modality: PSMA PET/CT | tracer: 68Ga | view: axial | PET matrix: 168×168
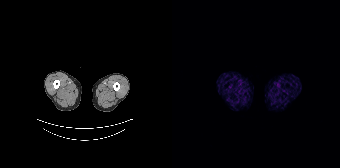
No PSMA-avid tumor lesions on this slice.